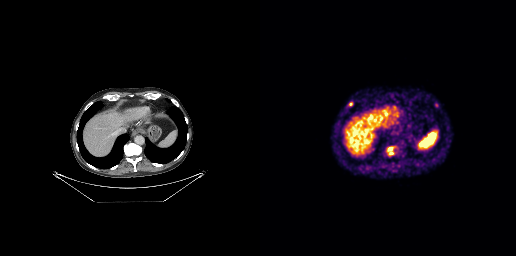
Coordinates are pixels of the whole 516×256 image, on the PET (right) panel. Small PSMA-avid foci (2 to 4 PET voxels across) near (center x, center y): (350, 103) (436, 104) (390, 148) (391, 153).